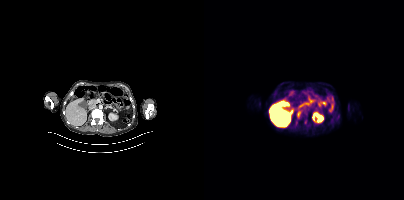
Coordinates are pixels of the whole 404×200 image, on the PET (right) panel. PSMA-avid tumor lesion bounding box (x1, y1, x2, y2): x1=297 y1=112 x2=301 y2=118.